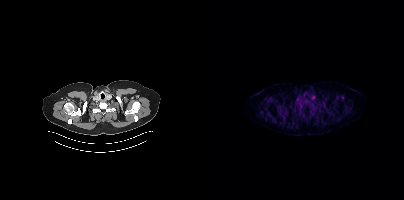
modality: PSMA PET/CT | tracer: 18F | view: axial
No tumor lesions annotated on this slice.